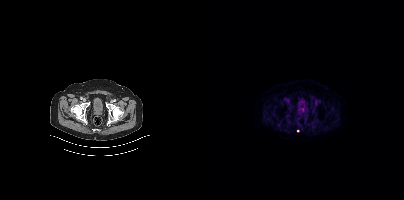
Two-panel axial: CT | PSMA PET, 18F-PSMA tracer. PET matrix 200×200, 4.1 mm in-plane voxel size. Only PSMA-avid lesion pieces thinner than 2 PET voxels on this slice (not listed).